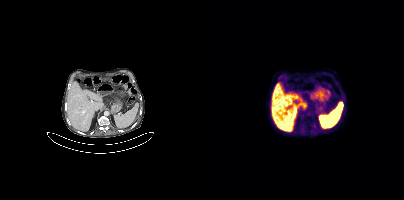
{"modality":"PSMA PET/CT","view":"axial","tracer":"18F","image_size":[404,200],"boxes_on":"pet_panel","coord_format":"x0,y0,x1,y1","lesion_bboxes":[],"small_foci_centers":[[314,126]]}